Two-panel axial: CT | PSMA PET, 68Ga tracer. Acquired on GE Discovery 690.
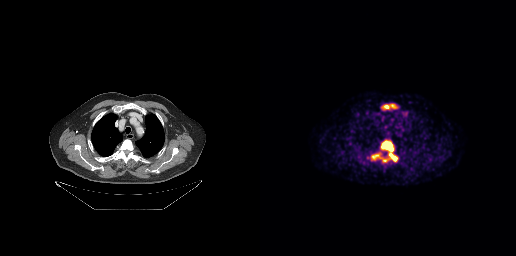
Coordinates are pixels of the whole 516×256 image, on the PET (right) panel. PSMA-avid tumor lesion bounding boxes:
| # | x0 | y0 | x1 | y1 |
|---|---|---|---|---|
| 1 | 371 | 139 | 398 | 162 |
| 2 | 381 | 104 | 397 | 109 |